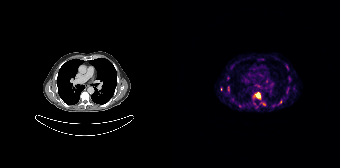
- Left: CT. Right: PSMA PET, same axial level, [68Ga]Ga-PSMA-11 tracer
Findings: Coordinates are pixels of the whole 340×168 image, on the PET (right) panel. (showing 6 of 7 foci) PSMA-avid tumor lesion bounding boxes (x0,y0,x1,y1): [254,92,260,99] [228,86,229,91]. Small PSMA-avid foci (2 to 4 PET voxels across) near (center x, center y): (221, 88) (264, 104) (280, 102) (239, 105).